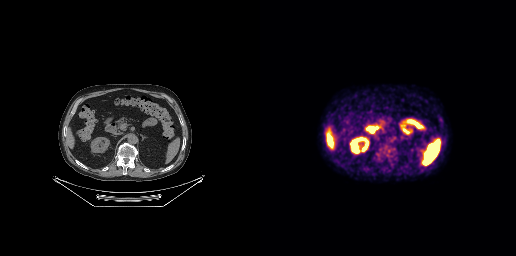
Technique: Two-panel axial: CT | PSMA PET, [18F]PSMA-1007 tracer. acquired on GE Discovery 690. slice position z = -384 mm. PET matrix 256×256, 2.7 mm in-plane voxel size.
Findings: This slice has no annotated PSMA-avid lesion.